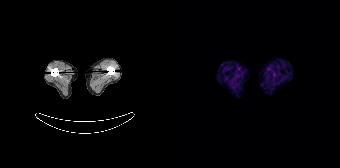
Technique: Left: CT. Right: PSMA PET, same axial level, 68Ga tracer.
Findings: No PSMA-avid tumor lesions on this slice.